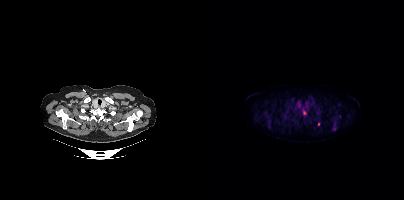
Two-panel axial: CT | PSMA PET, 18F-PSMA tracer.
Coordinates are pixels of the whole 404×200 image, on the PET (right) panel. PSMA-avid tumor lesion bounding boxes (partial; 1 more focus not listed):
| # | x0 | y0 | x1 | y1 |
|---|---|---|---|---|
| 1 | 331 | 119 | 338 | 131 |
| 2 | 302 | 109 | 306 | 115 |
| 3 | 296 | 115 | 298 | 120 |
Small PSMA-avid foci (2 to 4 PET voxels across) near (center x, center y): (319, 124); (265, 113).